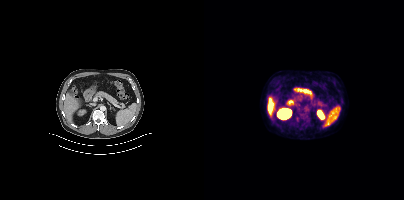
This slice has no annotated PSMA-avid lesion. Paired axial CT (left) and PSMA PET (right), [18F]PSMA-1007 tracer. Acquired on Siemens Biograph mCT Flow 20.